Technique: Two-panel axial: CT | PSMA PET, [68Ga]Ga-PSMA-11 tracer. PET matrix 200×200, 4.1 mm in-plane voxel size.
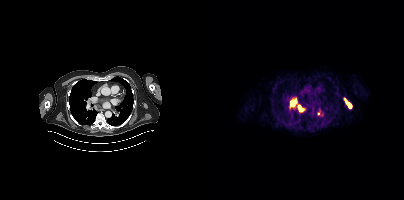
Findings: Coordinates are pixels of the whole 404×200 image, on the PET (right) panel. (showing 3 of 4 foci) PSMA-avid tumor lesion bounding boxes (x0, y0)-(x1, y1): (344, 98)-(351, 107) / (291, 99)-(296, 105) / (298, 106)-(303, 110).